- Two-panel axial: CT | PSMA PET, 18F-PSMA tracer
- acquired on Siemens Biograph mCT Flow 20
- PET matrix 200×200, 4.1 mm in-plane voxel size
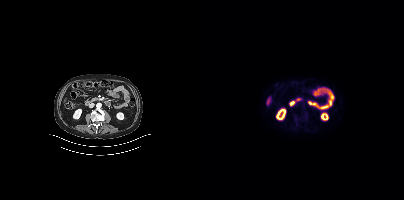
Findings: No PSMA-avid tumor lesions on this slice.